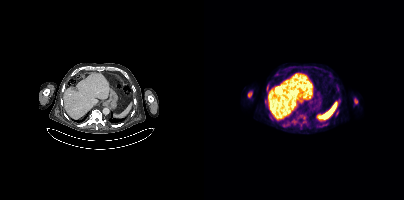
Coordinates are pixels of the whole 404×200 image, on the PET (right) panel. (showing 3 of 4 foci) PSMA-avid tumor lesion bounding boxes (x0,y0,x1,y1): [248,91,252,97], [354,98,357,103], [267,86,268,90].